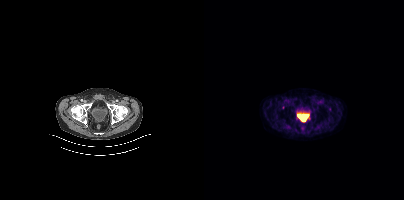
Only PSMA-avid lesion pieces thinner than 2 PET voxels on this slice (not listed). Two-panel axial: CT | PSMA PET, 18F-PSMA tracer. Slice position z = -958 mm.